Two-panel axial: CT | PSMA PET, [18F]PSMA-1007 tracer. Slice position z = -831 mm. PET matrix 200×200, 4.1 mm in-plane voxel size. Privacy masking over the head, with the pixels inside a rectangle set to black.
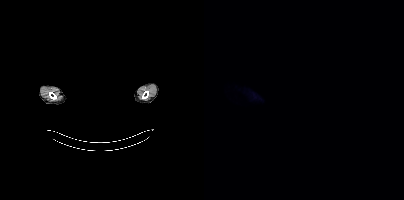
Negative for PSMA-avid disease on this slice.